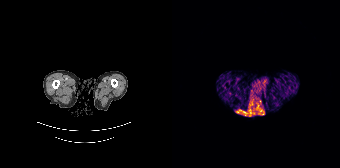
Technique: Left: CT. Right: PSMA PET, same axial level, 68Ga-PSMA tracer. acquired on Siemens Biograph 64-4R TruePoint. slice 5 of 165.
Findings: Negative for PSMA-avid disease on this slice.